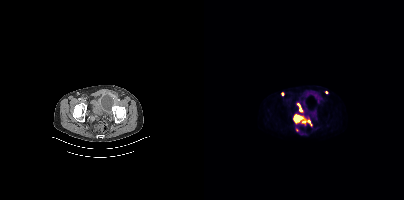
{"modality":"PSMA PET/CT","view":"axial","tracer":"[18F]PSMA-1007","image_size":[404,200],"boxes_on":"pet_panel","coord_format":"x0,y0,x1,y1","lesion_bboxes":[[293,114,303,123],[297,103,302,112],[302,120,311,125]],"small_foci_centers":[[326,92],[282,94]]}